Technique: Left: CT. Right: PSMA PET, same axial level, 68Ga tracer. acquired on GE Discovery 690. PET matrix 256×256, 2.7 mm in-plane voxel size.
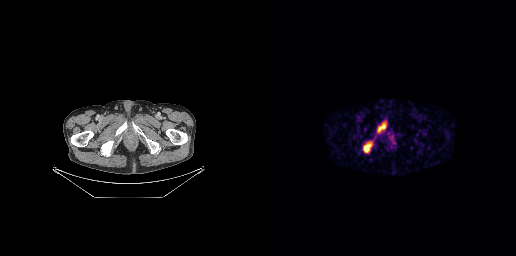
Findings: Coordinates are pixels of the whole 516×256 image, on the PET (right) panel. PSMA-avid tumor lesion bounding boxes (x0,y0,x1,y1): [363,142,372,152] [377,122,385,133].